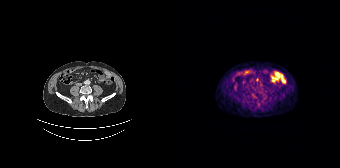
Coordinates are pixels of the whole 340×168 image, on the PET (right) panel. Small PSMA-avid focus (2 to 4 PET voxels across) near (center x, center y): (257, 80).